Paired axial CT (left) and PSMA PET (right), 68Ga-PSMA tracer. PET matrix 256×256, 2.7 mm in-plane voxel size.
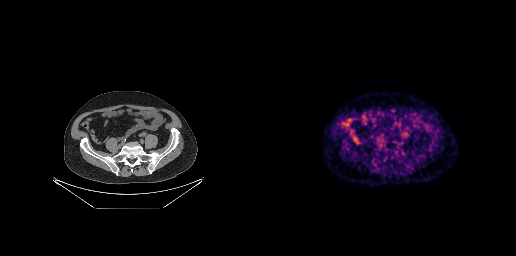
No PSMA-avid tumor lesions on this slice.